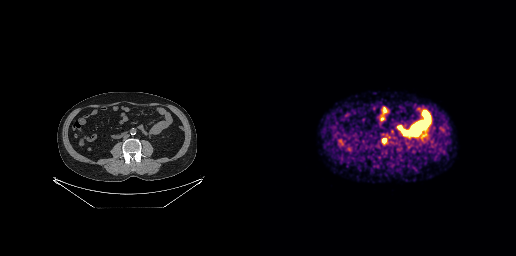
Paired axial CT (left) and PSMA PET (right), 68Ga-PSMA tracer. Slice 114 of 263. PET matrix 256×256, 2.7 mm in-plane voxel size. Coordinates are pixels of the whole 516×256 image, on the PET (right) panel. PSMA-avid tumor lesion bounding box (x0,y0,x1,y1): [382,139,386,142].